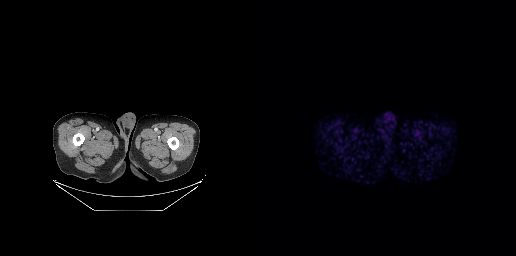
Findings: Negative for PSMA-avid disease on this slice.
Technique: Two-panel axial: CT | PSMA PET, 68Ga tracer. acquired on GE Discovery 690. PET matrix 256×256, 2.7 mm in-plane voxel size.